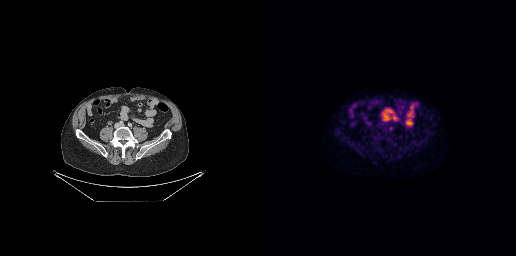
{"modality":"PSMA PET/CT","view":"axial","tracer":"18F-PSMA","image_size":[516,256],"boxes_on":"pet_panel","coord_format":"x0,y0,x1,y1","lesion_bboxes":[[389,126,392,130]]}